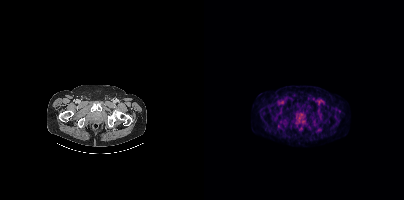
{"modality":"PSMA PET/CT","view":"axial","tracer":"18F","image_size":[404,200],"boxes_on":"pet_panel","coord_format":"x0,y0,x1,y1","lesion_bboxes":[],"small_foci_centers":[[301,113]]}